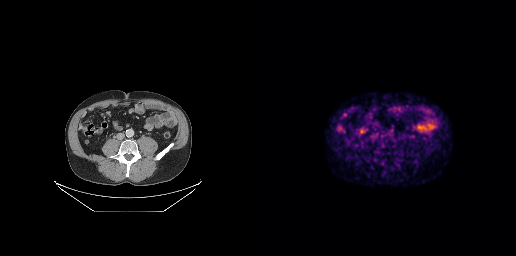
Left: CT. Right: PSMA PET, same axial level, 68Ga-PSMA tracer. No PSMA-avid tumor lesions on this slice.